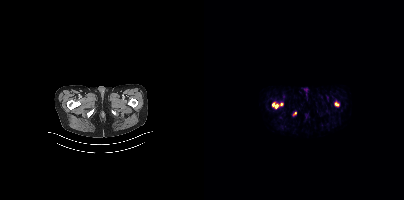
Coordinates are pixels of the whole 404×200 image, on the PET (right) panel. (showing 3 of 4 foci) PSMA-avid tumor lesion bounding box (x1, y1, x2, y2): x1=272 y1=102 x2=278 y2=107. Small PSMA-avid foci (2 to 4 PET voxels across) near (center x, center y): (336, 103) | (281, 104). Paired axial CT (left) and PSMA PET (right), [18F]PSMA-1007 tracer. Slice 16 of 401. PET matrix 200×200, 4.1 mm in-plane voxel size.